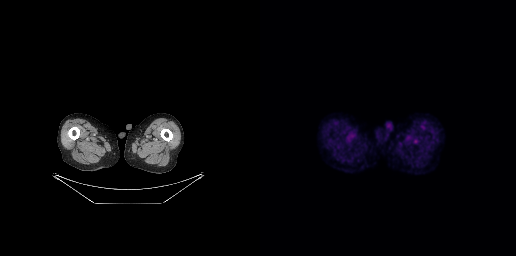
{"image_size":[516,256],"boxes_on":"pet_panel","coord_format":"x0,y0,x1,y1","psma_avid_lesions":false,"modality":"PSMA PET/CT","view":"axial","tracer":"18F-PSMA"}